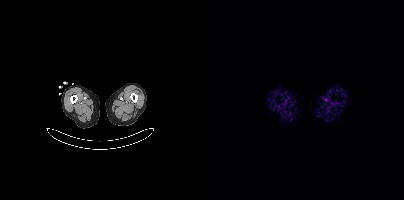
Findings: This slice has no annotated PSMA-avid lesion.
Technique: Left: CT. Right: PSMA PET, same axial level, 18F tracer. PET matrix 200×200, 4.1 mm in-plane voxel size.